Two-panel axial: CT | PSMA PET, 68Ga-PSMA tracer. Acquired on Siemens Biograph mCT Flow 20.
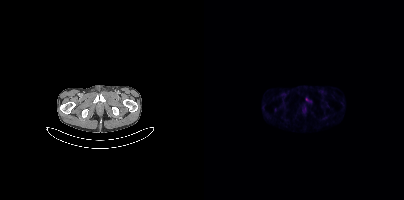
Only PSMA-avid lesion pieces thinner than 2 PET voxels on this slice (not listed).